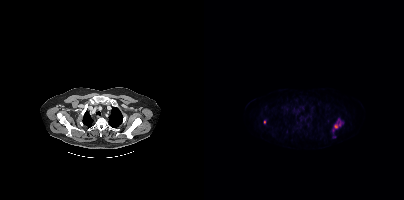
Left: CT. Right: PSMA PET, same axial level, 18F tracer. Slice position z = -922 mm. PET matrix 200×200, 4.1 mm in-plane voxel size. Coordinates are pixels of the whole 404×200 image, on the PET (right) panel. PSMA-avid tumor lesion bounding box (x1, y1, x2, y2): x1=334 y1=118 x2=343 y2=128. Small PSMA-avid foci (2 to 4 PET voxels across) near (center x, center y): (264, 122); (334, 136).